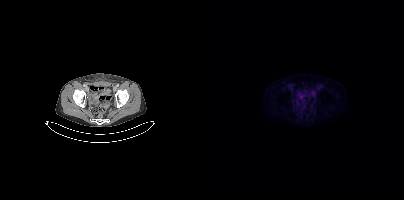
{"modality":"PSMA PET/CT","view":"axial","tracer":"18F","image_size":[404,200],"boxes_on":"pet_panel","coord_format":"x0,y0,x1,y1","psma_avid_lesions":false}